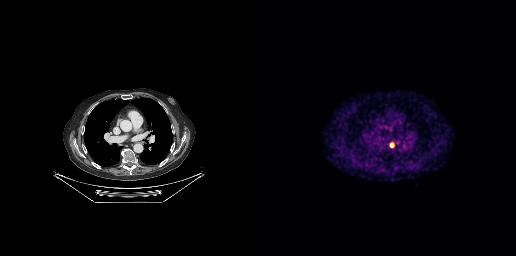
- Paired axial CT (left) and PSMA PET (right), [68Ga]Ga-PSMA-11 tracer
- acquired on GE Discovery 690
- PET matrix 256×256, 2.7 mm in-plane voxel size
Findings: Coordinates are pixels of the whole 516×256 image, on the PET (right) panel. PSMA-avid tumor lesion bounding box (x1, y1, x2, y2): x1=390 y1=143 x2=393 y2=147.